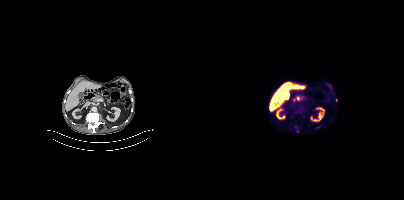
- Left: CT. Right: PSMA PET, same axial level, 18F-PSMA tracer
Findings: Coordinates are pixels of the whole 404×200 image, on the PET (right) panel. (showing 2 of 3 foci) Small PSMA-avid foci (2 to 4 PET voxels across) near (center x, center y): (317, 127) / (336, 100).